modality: PSMA PET/CT | tracer: [18F]PSMA-1007 | view: axial
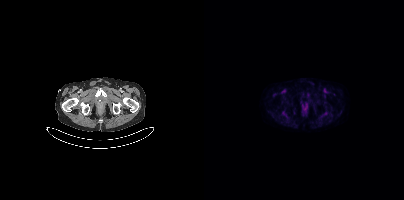
This slice has no annotated PSMA-avid lesion.